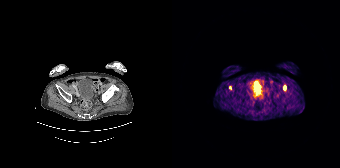
{"modality":"PSMA PET/CT","view":"axial","tracer":"68Ga","image_size":[340,168],"boxes_on":"pet_panel","coord_format":"x0,y0,x1,y1","lesion_bboxes":[],"small_foci_centers":[[284,87],[230,87]]}